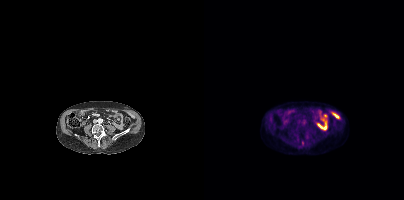
{"modality":"PSMA PET/CT","view":"axial","tracer":"18F-PSMA","image_size":[404,200],"boxes_on":"pet_panel","coord_format":"x0,y0,x1,y1","lesion_bboxes":[[302,141,303,145]]}